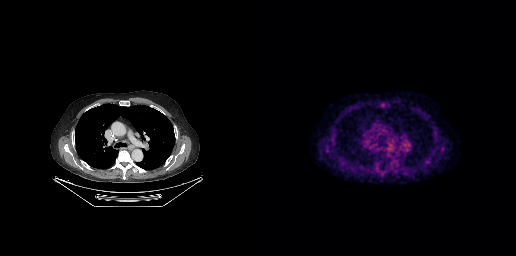
{"modality":"PSMA PET/CT","view":"axial","tracer":"18F","image_size":[516,256],"boxes_on":"pet_panel","coord_format":"x0,y0,x1,y1","psma_avid_lesions":false}